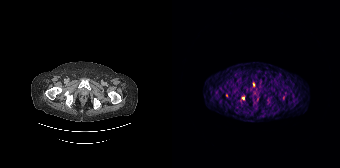
Coordinates are pixels of the whole 340×168 image, on the PET (right) panel. (showing 2 of 3 foci) Small PSMA-avid foci (2 to 4 PET voxels across) near (center x, center y): (243, 98), (226, 95). Paired axial CT (left) and PSMA PET (right), 68Ga-PSMA tracer. Slice position z = -1582 mm. PET matrix 168×168, 4.1 mm in-plane voxel size.